Left: CT. Right: PSMA PET, same axial level, [18F]PSMA-1007 tracer. Acquired on Siemens Biograph mCT Flow 20. Slice 241 of 442.
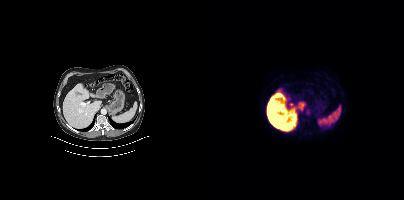
No tumor lesions annotated on this slice.